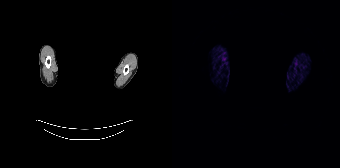
No PSMA-avid tumor lesions on this slice. Two-panel axial: CT | PSMA PET, 68Ga-PSMA tracer. Acquired on Siemens Biograph 64-4R TruePoint. Slice 156 of 165. A rectangle over the head was blacked out to remove identifiable facial features.